modality: PSMA PET/CT | tracer: 18F | view: axial
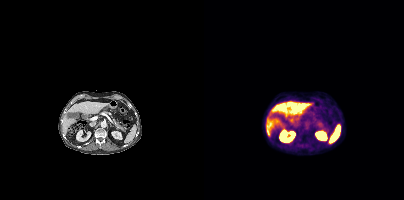
Negative for PSMA-avid disease on this slice.